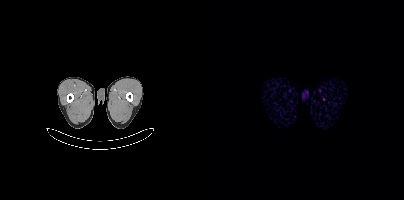
{"modality":"PSMA PET/CT","view":"axial","tracer":"18F","image_size":[404,200],"boxes_on":"pet_panel","coord_format":"x0,y0,x1,y1","psma_avid_lesions":false}